Left: CT. Right: PSMA PET, same axial level, 68Ga tracer. Acquired on GE Discovery 690.
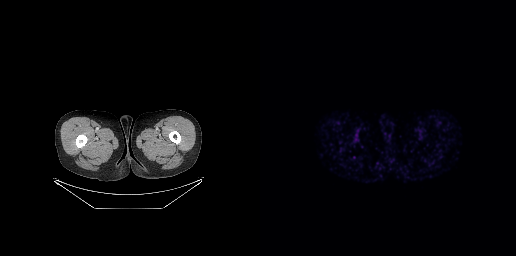
No PSMA-avid tumor lesions on this slice.